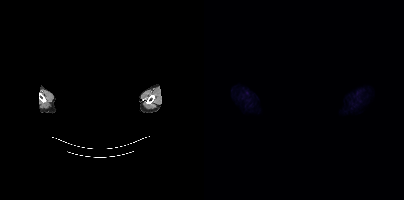
- a rectangle over the head was blacked out to remove identifiable facial features
- Paired axial CT (left) and PSMA PET (right), 18F-PSMA tracer
- slice 388 of 427
- PET matrix 200×200, 4.1 mm in-plane voxel size
Findings: Negative for PSMA-avid disease on this slice.